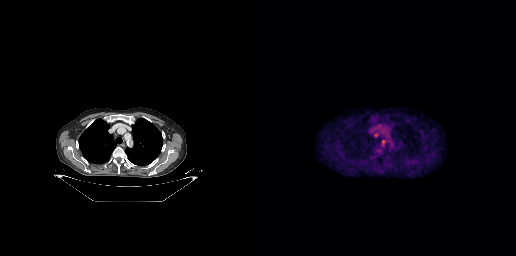
Coordinates are pixels of the whole 516×256 image, on the PET (right) panel. Small PSMA-avid focus (2 to 4 PET voxels across) near (center x, center y): (383, 141). Two-panel axial: CT | PSMA PET, [18F]PSMA-1007 tracer. Slice 208 of 263. PET matrix 256×256, 2.7 mm in-plane voxel size.